- Left: CT. Right: PSMA PET, same axial level, [18F]PSMA-1007 tracer
- acquired on Siemens Biograph mCT Flow 20
- PET matrix 200×200, 4.1 mm in-plane voxel size
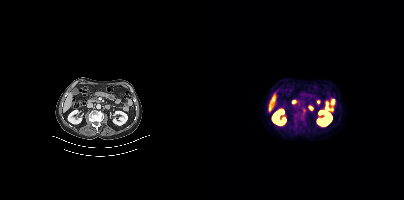
Findings: Coordinates are pixels of the whole 404×200 image, on the PET (right) panel. PSMA-avid tumor lesion bounding box (x0,y0,x1,y1): [302,108,305,112].